Technique: Two-panel axial: CT | PSMA PET, 68Ga-PSMA tracer. acquired on Siemens Biograph mCT Flow 20. slice position z = -1567 mm. PET matrix 200×200, 4.1 mm in-plane voxel size.
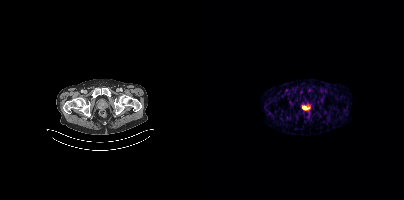
Findings: Coordinates are pixels of the whole 404×200 image, on the PET (right) panel. (showing 1 of 2 foci) PSMA-avid tumor lesion bounding box (x0, y0)-(x1, y1): (302, 106)-(307, 109).